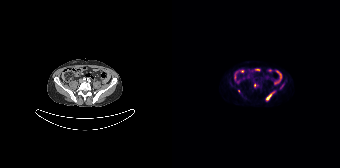
Coordinates are pixels of the whole 340×168 image, on the PET (right) panel. PSMA-avid tumor lesion bounding boxes (x1, y1, x2, y2): x1=266 y1=91 x2=274 y2=100; x1=254 y1=83 x2=257 y2=87. Small PSMA-avid foci (2 to 4 PET voxels across) near (center x, center y): (238, 91); (282, 85). Paired axial CT (left) and PSMA PET (right), [18F]PSMA-1007 tracer. Slice 58 of 165.